Technique: Left: CT. Right: PSMA PET, same axial level, 18F-PSMA tracer. PET matrix 200×200, 4.1 mm in-plane voxel size.
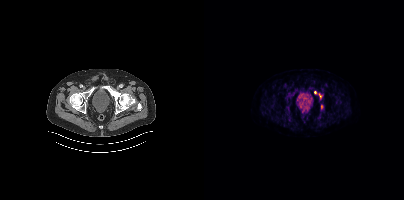
Findings: Coordinates are pixels of the whole 404×200 image, on the PET (right) panel. PSMA-avid tumor lesion bounding box (x1, y1, x2, y2): x1=319 y1=93 x2=322 y2=99. Small PSMA-avid foci (2 to 4 PET voxels across) near (center x, center y): (321, 106) / (315, 92).